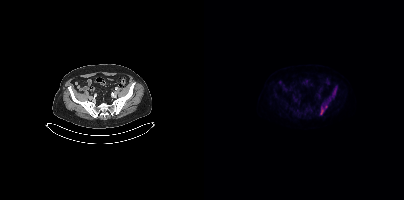
{"modality":"PSMA PET/CT","view":"axial","tracer":"18F","image_size":[404,200],"boxes_on":"pet_panel","coord_format":"x0,y0,x1,y1","lesion_bboxes":[[320,108,323,114]],"small_foci_centers":[[326,106]]}